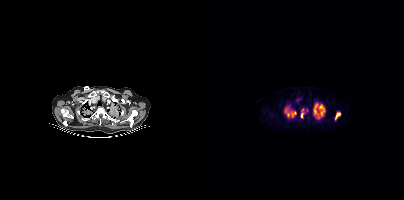
Coordinates are pixels of the whole 404×200 image, on the PET (right) panel. (showing 7 of 8 foci) PSMA-avid tumor lesion bounding boxes (x1, y1, x2, y2): x1=315 y1=103 x2=324 y2=116; x1=314 y1=109 x2=319 y2=118; x1=335 y1=113 x2=340 y2=119; x1=291 y1=112 x2=296 y2=116; x1=301 y1=113 x2=303 y2=117. Small PSMA-avid foci (2 to 4 PET voxels across) near (center x, center y): (288, 114); (302, 109).